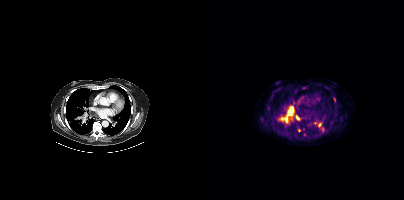
modality: PSMA PET/CT | tracer: 18F | view: axial
Coordinates are pixels of the whole 404×200 image, on the PET (right) panel. (showing 8 of 9 foci) PSMA-avid tumor lesion bounding box (x0,y0,x1,y1): [277,106,293,122]. Small PSMA-avid foci (2 to 4 PET voxels across) near (center x, center y): (297, 117), (304, 134), (334, 99), (319, 124), (299, 130), (303, 87), (322, 128).